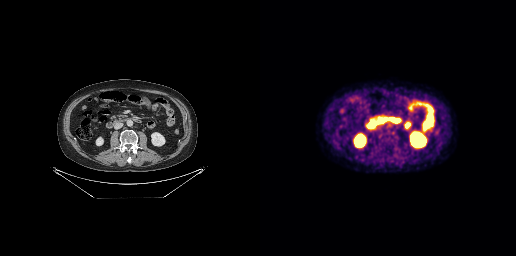
This slice has no annotated PSMA-avid lesion.
modality: PSMA PET/CT | tracer: [18F]PSMA-1007 | view: axial